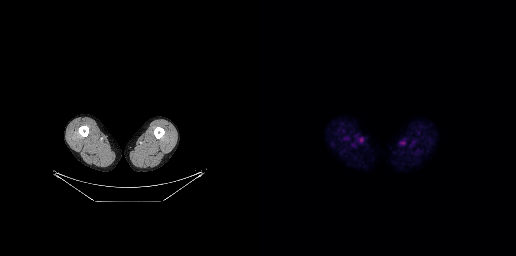
- Two-panel axial: CT | PSMA PET, 18F-PSMA tracer
- acquired on GE Discovery 690
- PET matrix 256×256, 2.7 mm in-plane voxel size
Findings: No PSMA-avid tumor lesions on this slice.